Paired axial CT (left) and PSMA PET (right), 18F tracer. Slice position z = -1053 mm.
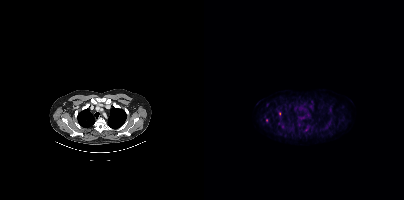
Coordinates are pixels of the whole 404×200 image, on the PET (right) panel. (showing 2 of 4 foci) Small PSMA-avid foci (2 to 4 PET voxels across) near (center x, center y): (279, 113); (306, 129).